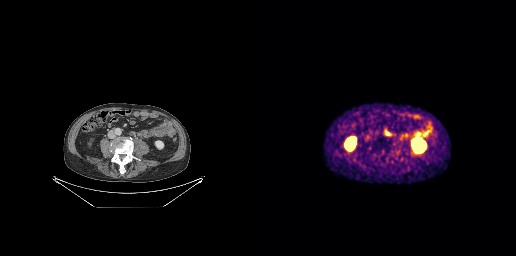
This slice has no annotated PSMA-avid lesion.